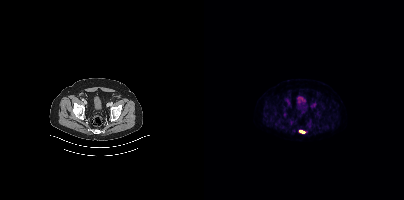
{"modality":"PSMA PET/CT","view":"axial","tracer":"[18F]PSMA-1007","image_size":[404,200],"boxes_on":"pet_panel","coord_format":"x0,y0,x1,y1","lesion_bboxes":[[299,130,304,133]]}